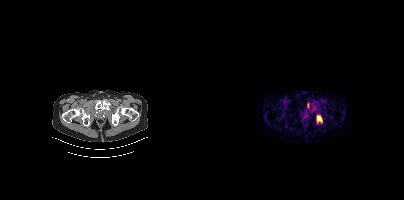
Paired axial CT (left) and PSMA PET (right), [68Ga]Ga-PSMA-11 tracer. PET matrix 200×200, 4.1 mm in-plane voxel size.
Coordinates are pixels of the whole 404×200 image, on the PET (right) panel. PSMA-avid tumor lesion bounding boxes:
| # | x0 | y0 | x1 | y1 |
|---|---|---|---|---|
| 1 | 316 | 115 | 322 | 123 |
| 2 | 307 | 102 | 309 | 108 |